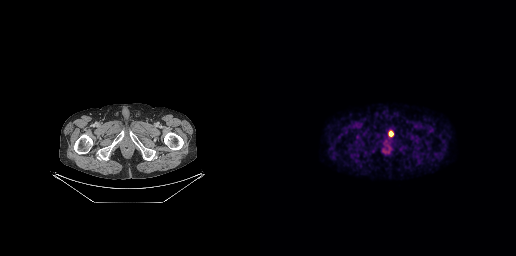
Paired axial CT (left) and PSMA PET (right), 18F tracer. No tumor lesions annotated on this slice.